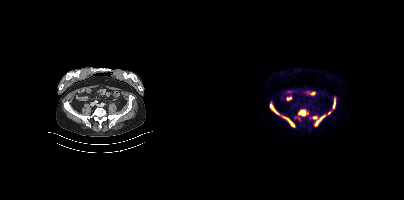
Coordinates are pixels of the whole 404×200 image, on the PET (right) panel. PSMA-avid tumor lesion bounding boxes (x0,y0,x1,y1): [314,115,325,125]; [299,110,307,115]; [283,117,294,126]; [270,104,278,114]; [333,98,335,107]; [313,116,317,119]. Small PSMA-avid focus (2 to 4 PET voxels across) near (center x, center y): (329, 113).